- the head region is masked for de-identification
- Two-panel axial: CT | PSMA PET, [18F]PSMA-1007 tracer
- acquired on Siemens Biograph 64-4R TruePoint
- slice position z = -576 mm
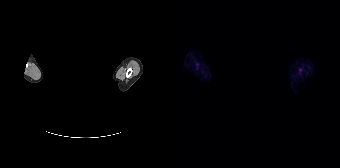
Findings: No PSMA-avid tumor lesions on this slice.